Technique: Paired axial CT (left) and PSMA PET (right), [18F]PSMA-1007 tracer. acquired on Siemens Biograph mCT Flow 20.
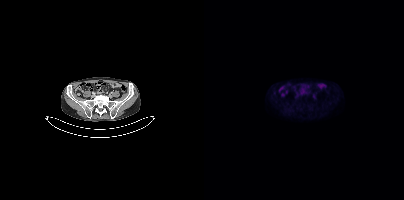
Findings: Negative for PSMA-avid disease on this slice.